Paired axial CT (left) and PSMA PET (right), [18F]PSMA-1007 tracer. Slice position z = -791 mm. PET matrix 200×200, 4.1 mm in-plane voxel size.
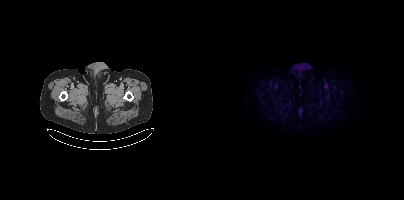
No PSMA-avid tumor lesions on this slice.